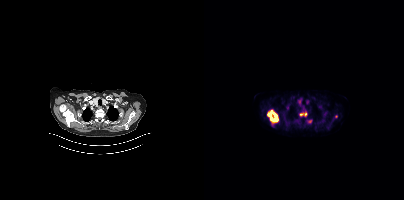
{"modality":"PSMA PET/CT","view":"axial","tracer":"18F-PSMA","image_size":[404,200],"boxes_on":"pet_panel","coord_format":"x0,y0,x1,y1","lesion_bboxes":[[267,110,278,122],[299,112,307,116],[307,119,312,123]],"small_foci_centers":[[336,116],[287,108]]}